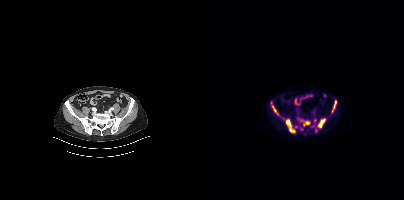
Findings: Coordinates are pixels of the whole 404×200 image, on the PET (right) panel. (showing 9 of 11 foci) PSMA-avid tumor lesion bounding boxes (x1, y1, x2, y2): x1=318 y1=119 x2=325 y2=127; x1=295 y1=125 x2=303 y2=130; x1=301 y1=120 x2=309 y2=126; x1=332 y1=101 x2=336 y2=112; x1=286 y1=119 x2=289 y2=130; x1=290 y1=121 x2=295 y2=132; x1=272 y1=105 x2=276 y2=112; x1=314 y1=118 x2=316 y2=122. Small PSMA-avid focus (2 to 4 PET voxels across) near (center x, center y): (316, 130).
- Paired axial CT (left) and PSMA PET (right), 18F-PSMA tracer